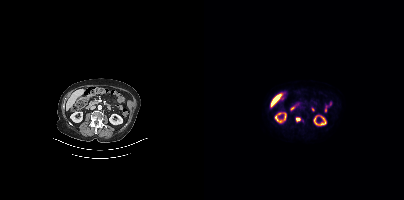
Coordinates are pixels of the whole 404×200 image, on the PET (right) panel. PSMA-avid tumor lesion bounding box (x0,y0,x1,y1): [295,117,300,122].
modality: PSMA PET/CT | tracer: 18F-PSMA | view: axial | PET matrix: 200×200